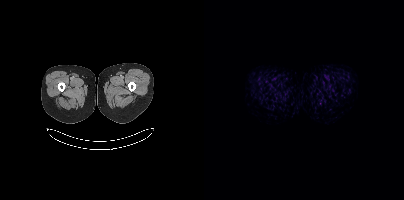
{"modality":"PSMA PET/CT","view":"axial","tracer":"18F","image_size":[404,200],"boxes_on":"pet_panel","coord_format":"x0,y0,x1,y1","psma_avid_lesions":false}